Technique: Left: CT. Right: PSMA PET, same axial level, 18F tracer. acquired on Siemens Biograph mCT Flow 20. slice position z = -1038 mm. PET matrix 200×200, 4.1 mm in-plane voxel size.
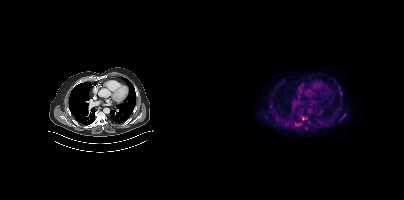
Findings: Coordinates are pixels of the whole 404×200 image, on the PET (right) panel. (showing 3 of 5 foci) PSMA-avid tumor lesion bounding boxes (x1, y1, x2, y2): x1=302 y1=117 x2=307 y2=120 / x1=295 y1=123 x2=301 y2=125. Small PSMA-avid focus (2 to 4 PET voxels across) near (center x, center y): (340, 93).